modality: PSMA PET/CT | tracer: [18F]PSMA-1007 | view: axial
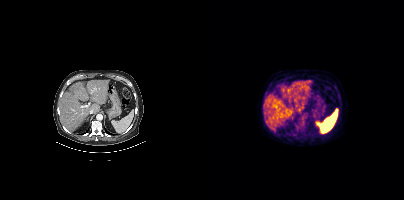
Coordinates are pixels of the whole 404×200 image, on the PET (right) panel. Small PSMA-avid focus (2 to 4 PET voxels across) near (center x, center y): (293, 134).